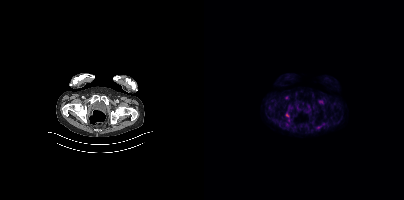
Paired axial CT (left) and PSMA PET (right), [18F]PSMA-1007 tracer. Coordinates are pixels of the whole 404×200 image, on the PET (right) panel. Small PSMA-avid focus (2 to 4 PET voxels across) near (center x, center y): (287, 115).